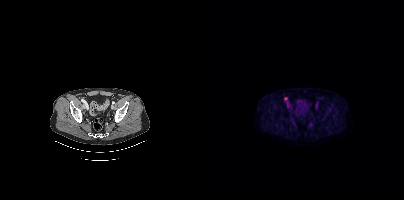
Coordinates are pixels of the whole 404×200 image, on the PET (right) panel. Small PSMA-avid focus (2 to 4 PET voxels across) near (center x, center y): (285, 99).